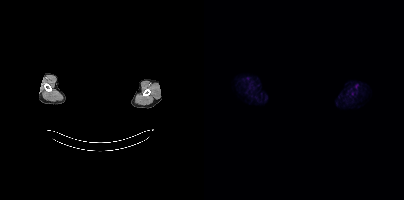
Paired axial CT (left) and PSMA PET (right), 18F-PSMA tracer. A rectangle over the head was blacked out to remove identifiable facial features. This slice has no annotated PSMA-avid lesion.